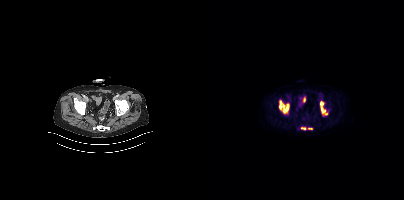
{"modality":"PSMA PET/CT","view":"axial","tracer":"18F-PSMA","image_size":[404,200],"boxes_on":"pet_panel","coord_format":"x0,y0,x1,y1","partial":true,"lesion_bboxes":[[279,100,288,113],[320,101,326,114]],"small_foci_centers":[[311,128],[304,128]]}